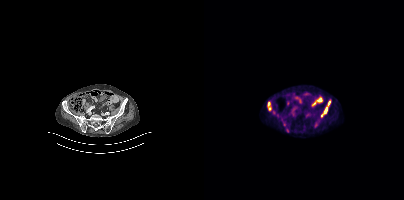
Coordinates are pixels of the whole 404×200 image, on the PET (right) panel. (showing 3 of 4 foci) PSMA-avid tumor lesion bounding boxes (x1, y1, x2, y2): x1=268 y1=102 x2=271 y2=110 | x1=324 y1=102 x2=330 y2=112. Small PSMA-avid focus (2 to 4 PET voxels across) near (center x, center y): (287, 130).